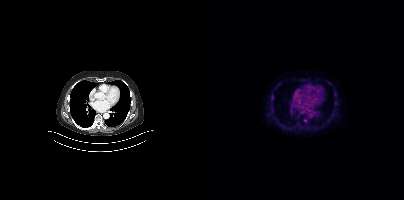
modality: PSMA PET/CT | tracer: 18F | view: axial | PET matrix: 200×200
Coordinates are pixels of the whole 404×200 image, on the PET (right) panel. Small PSMA-avid focus (2 to 4 PET voxels across) near (center x, center y): (305, 120).